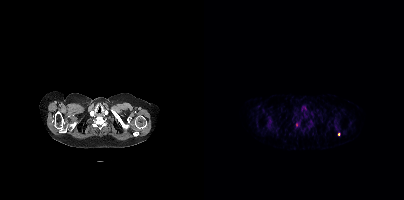
Coordinates are pixels of the whole 404×200 image, on the PET (right) panel. Small PSMA-avid focus (2 to 4 PET voxels across) near (center x, center y): (338, 134).